Paired axial CT (left) and PSMA PET (right), 18F-PSMA tracer. Slice position z = -76 mm.
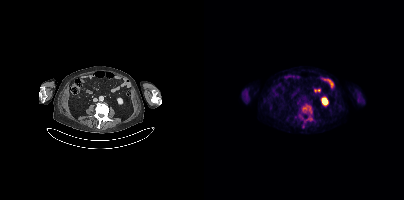
Coordinates are pixels of the whole 404×200 image, on the PET (right) panel. PSMA-avid tumor lesion bounding boxes (partial; 1 more focus not listed):
| # | x0 | y0 | x1 | y1 |
|---|---|---|---|---|
| 1 | 302 | 104 | 312 | 113 |
| 2 | 306 | 116 | 312 | 120 |